- Left: CT. Right: PSMA PET, same axial level, 18F-PSMA tracer
- slice 64 of 165
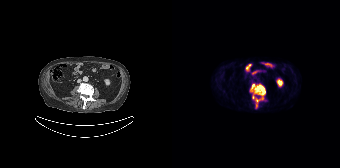
Findings: Coordinates are pixels of the whole 340×168 image, on the PET (right) panel. PSMA-avid tumor lesion bounding box (x0, y0)-(x1, y1): (250, 84)-(265, 107).